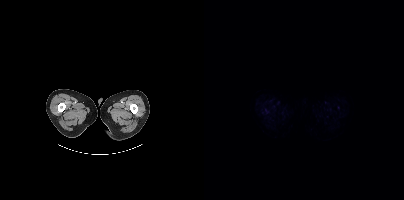
This slice has no annotated PSMA-avid lesion.